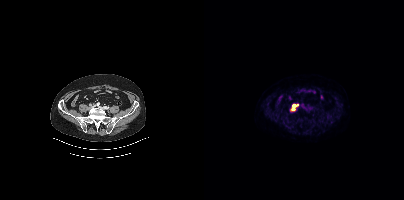
Coordinates are pixels of the whole 404×200 image, on the PET (right) panel. PSMA-avid tumor lesion bounding box (x0,y0,x1,y1): [291,104,297,110].